Technique: Paired axial CT (left) and PSMA PET (right), 18F tracer. acquired on Siemens Biograph mCT Flow 20. slice 297 of 427. PET matrix 200×200, 4.1 mm in-plane voxel size.
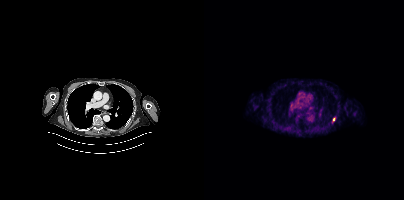
Findings: Coordinates are pixels of the whole 404×200 image, on the PET (right) panel. Small PSMA-avid focus (2 to 4 PET voxels across) near (center x, center y): (333, 119).